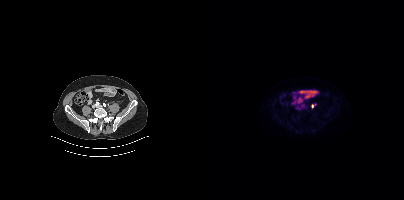
modality: PSMA PET/CT | tracer: [18F]PSMA-1007 | view: axial | PET matrix: 200×200
Coordinates are pixels of the whole 404×200 image, on the PET (right) panel. (showing 1 of 2 foci) Small PSMA-avid focus (2 to 4 PET voxels across) near (center x, center y): (312, 105).